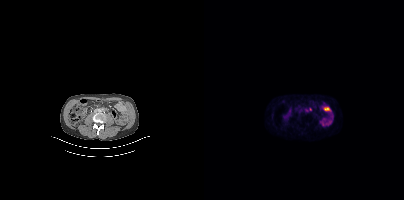
Left: CT. Right: PSMA PET, same axial level, 18F tracer. Acquired on Siemens Biograph mCT Flow 20. Slice position z = -1376 mm. Coordinates are pixels of the whole 404×200 image, on the PET (right) panel. PSMA-avid tumor lesion bounding box (x0,y0,x1,y1): [305,108,311,111].